modality: PSMA PET/CT | tracer: 18F | view: axial | PET matrix: 200×200
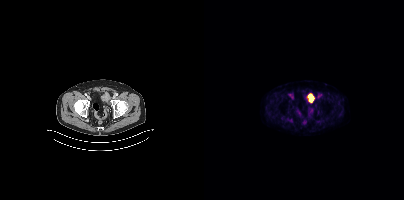
Coordinates are pixels of the whole 404×200 image, on the PET (right) panel. PSMA-avid tumor lesion bounding box (x1, y1, x2, y2): x1=288 y1=119 x2=293 y2=122. Small PSMA-avid focus (2 to 4 PET voxels across) near (center x, center y): (311, 97).